Paired axial CT (left) and PSMA PET (right), 18F-PSMA tracer. Acquired on Siemens Biograph mCT Flow 20. Slice position z = -891 mm. PET matrix 200×200, 4.1 mm in-plane voxel size.
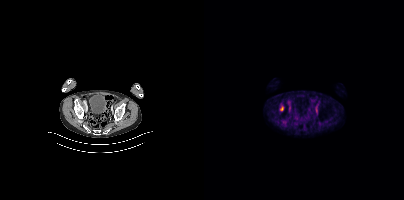
Coordinates are pixels of the whole 404×200 image, on the PET (right) panel. Small PSMA-avid focus (2 to 4 PET voxels across) near (center x, center y): (281, 108).